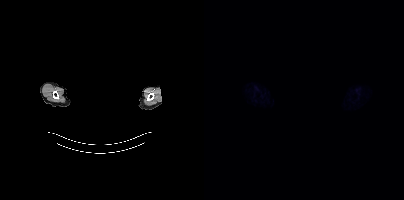
{"modality":"PSMA PET/CT","view":"axial","tracer":"18F","image_size":[404,200],"boxes_on":"pet_panel","coord_format":"x0,y0,x1,y1","psma_avid_lesions":false,"redaction":"rectangular block over head set to black"}